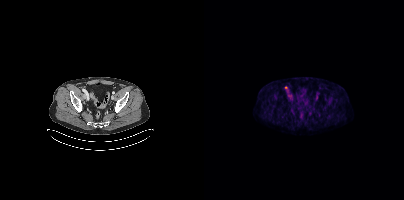
Left: CT. Right: PSMA PET, same axial level, [18F]PSMA-1007 tracer. Slice 114 of 454. PET matrix 200×200, 4.1 mm in-plane voxel size. Coordinates are pixels of the whole 404×200 image, on the PET (right) panel. Small PSMA-avid focus (2 to 4 PET voxels across) near (center x, center y): (286, 87).